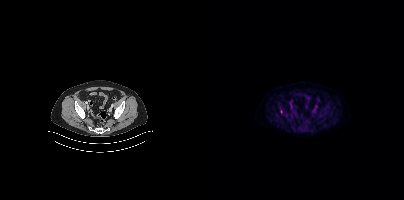
Two-panel axial: CT | PSMA PET, 18F tracer. Acquired on Siemens Biograph mCT Flow 20. Slice position z = -830 mm. PET matrix 200×200, 4.1 mm in-plane voxel size. Coordinates are pixels of the whole 404×200 image, on the PET (right) panel. Small PSMA-avid foci (2 to 4 PET voxels across) near (center x, center y): (291, 104) / (281, 110).